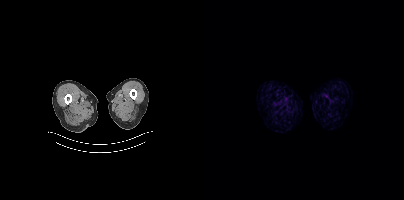
No PSMA-avid tumor lesions on this slice. Left: CT. Right: PSMA PET, same axial level, [18F]PSMA-1007 tracer. Slice position z = -1742 mm. PET matrix 200×200, 4.1 mm in-plane voxel size.